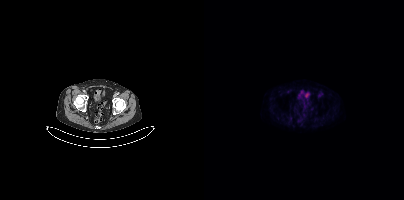
{"image_size":[404,200],"boxes_on":"pet_panel","coord_format":"x0,y0,x1,y1","psma_avid_lesions":false,"modality":"PSMA PET/CT","view":"axial","tracer":"18F"}